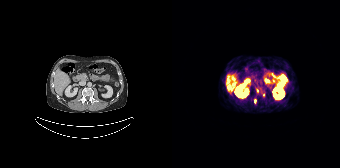
- Left: CT. Right: PSMA PET, same axial level, [68Ga]Ga-PSMA-11 tracer
Findings: Coordinates are pixels of the whole 340×168 image, on the PET (right) panel. Small PSMA-avid foci (2 to 4 PET voxels across) near (center x, center y): (257, 90); (254, 100); (263, 94).